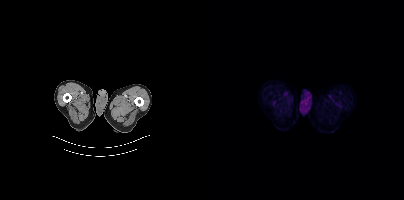
{"modality":"PSMA PET/CT","view":"axial","tracer":"[18F]PSMA-1007","image_size":[404,200],"boxes_on":"pet_panel","coord_format":"x0,y0,x1,y1","psma_avid_lesions":false}